Technique: Left: CT. Right: PSMA PET, same axial level, [68Ga]Ga-PSMA-11 tracer. slice position z = -933 mm. PET matrix 256×256, 2.7 mm in-plane voxel size.
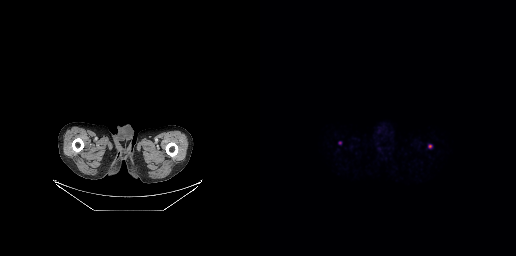
Findings: Coordinates are pixels of the whole 516×256 image, on the PET (right) panel. Small PSMA-avid focus (2 to 4 PET voxels across) near (center x, center y): (339, 142).